Two-panel axial: CT | PSMA PET, [18F]PSMA-1007 tracer. Slice position z = -440 mm.
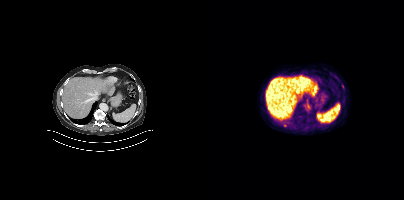
This slice has no annotated PSMA-avid lesion.